Head region blanked for anonymization (face removed).
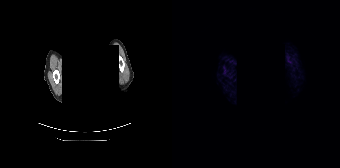
No PSMA-avid tumor lesions on this slice.